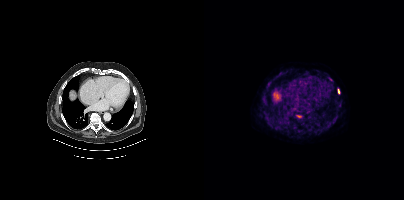
{"image_size":[404,200],"boxes_on":"pet_panel","coord_format":"x0,y0,x1,y1","lesion_bboxes":[[296,115,301,117],[338,89,339,93]],"modality":"PSMA PET/CT","view":"axial","tracer":"18F"}